modality: PSMA PET/CT | tracer: 68Ga-PSMA | view: axial
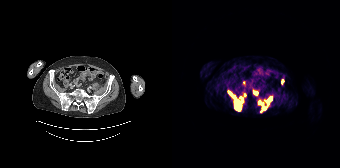
Coordinates are pixels of the whole 340×168 image, on the PET (right) panel. (showing 7 of 9 foci) PSMA-avid tumor lesion bounding boxes (x0,y0,x1,y1): [228,91,241,110] [266,97,272,104] [253,91,258,94] [258,101,263,104] [260,106,265,112] [281,79,283,84]. Small PSMA-avid focus (2 to 4 PET voxels across) near (center x, center y): (243, 82).